Two-panel axial: CT | PSMA PET, 68Ga tracer.
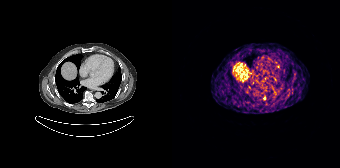
Coordinates are pixels of the whole 340×168 image, on the PET (right) panel. Small PSMA-avid focus (2 to 4 PET voxels across) near (center x, center y): (264, 98).